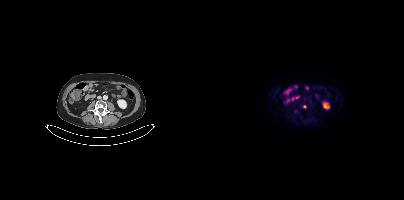
Coordinates are pixels of the whole 404×200 image, on the PET (right) panel. Small PSMA-avid focus (2 to 4 PET voxels across) near (center x, center y): (304, 106). Left: CT. Right: PSMA PET, same axial level, [18F]PSMA-1007 tracer. Acquired on Siemens Biograph mCT Flow 20.